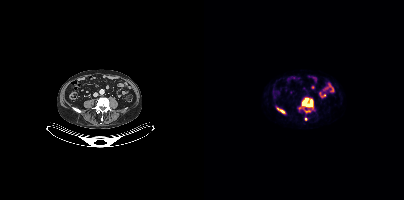
Coordinates are pixels of the whole 404×200 image, on the PET (right) panel. PSMA-avid tumor lesion bounding boxes (x0,y0,x1,y1): [302,98,312,106]; [277,108,284,112]; [304,110,310,112]. Small PSMA-avid foci (2 to 4 PET voxels across) near (center x, center y): (300, 108); (305, 118). Left: CT. Right: PSMA PET, same axial level, [18F]PSMA-1007 tracer. Acquired on Siemens Biograph mCT Flow 20. Slice 597 of 963. PET matrix 200×200, 4.1 mm in-plane voxel size.